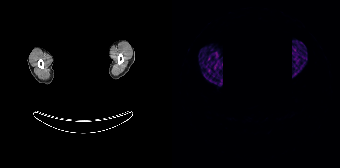
redaction: head region blanked (face removed) | modality: PSMA PET/CT | tracer: 68Ga | view: axial
No PSMA-avid tumor lesions on this slice.